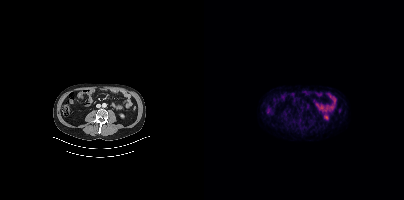
- Left: CT. Right: PSMA PET, same axial level, 68Ga-PSMA tracer
Findings: No tumor lesions annotated on this slice.